Paired axial CT (left) and PSMA PET (right), 18F tracer. Acquired on GE Discovery 690. Slice 59 of 263.
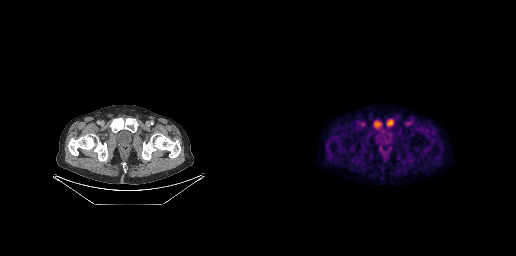
Coordinates are pixels of the whole 516×256 image, on the PET (right) panel. PSMA-avid tumor lesion bounding boxes (x0,y0,x1,y1): [373,120,382,129], [386,119,394,126].